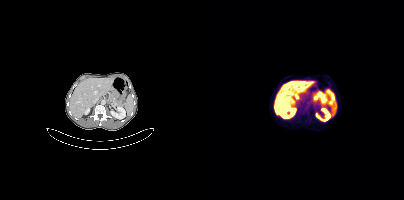
Coordinates are pixels of the whole 404×200 image, on the PET (right) panel. PSMA-avid tumor lesion bounding box (x0,y0,x1,y1): [299,106,307,113].